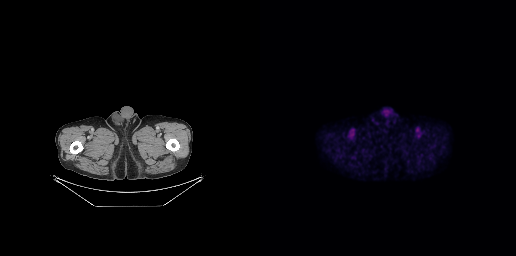
Left: CT. Right: PSMA PET, same axial level, 18F tracer. No PSMA-avid tumor lesions on this slice.